Paired axial CT (left) and PSMA PET (right), 18F-PSMA tracer. PET matrix 200×200, 4.1 mm in-plane voxel size.
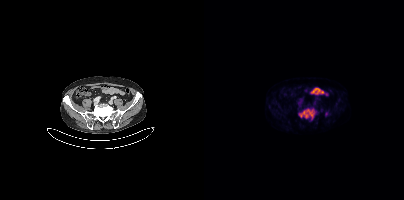
Coordinates are pixels of the whole 404×200 image, on the PET (right) panel. PSMA-avid tumor lesion bounding boxes:
| # | x0 | y0 | x1 | y1 |
|---|---|---|---|---|
| 1 | 299 | 109 | 314 | 118 |